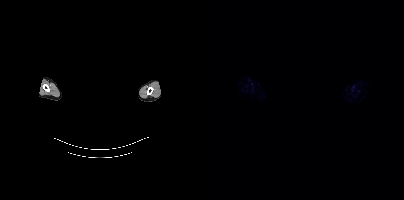
Findings: No tumor lesions annotated on this slice.
Technique: Paired axial CT (left) and PSMA PET (right), [18F]PSMA-1007 tracer. acquired on Siemens Biograph mCT Flow 20. slice position z = -818 mm.
Note: An anonymization step blacked out a rectangle over the head in this scan.